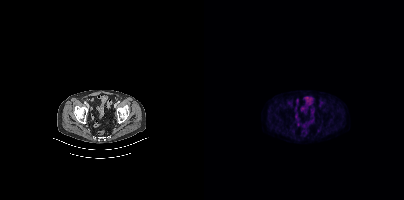
modality: PSMA PET/CT | tracer: 18F-PSMA | view: axial
Negative for PSMA-avid disease on this slice.